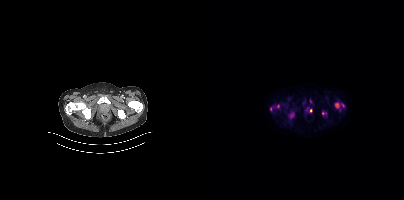
Findings: Coordinates are pixels of the whole 404×200 image, on the PET (right) panel. (showing 6 of 8 foci) PSMA-avid tumor lesion bounding boxes (x0,y0,x1,y1): [288,111,294,118] [335,103,338,107]. Small PSMA-avid foci (2 to 4 PET voxels across) near (center x, center y): (270, 108) (311, 109) (323, 113) (310, 101).
- Left: CT. Right: PSMA PET, same axial level, 18F tracer
- PET matrix 200×200, 4.1 mm in-plane voxel size